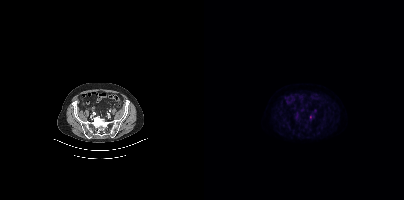
Findings: Coordinates are pixels of the whole 404×200 image, on the PET (right) panel. (showing 1 of 2 foci) Small PSMA-avid focus (2 to 4 PET voxels across) near (center x, center y): (315, 111).
Technique: Two-panel axial: CT | PSMA PET, 18F-PSMA tracer. slice position z = -744 mm. PET matrix 200×200, 4.1 mm in-plane voxel size.